Paired axial CT (left) and PSMA PET (right), 18F tracer. Acquired on Siemens Biograph mCT Flow 20.
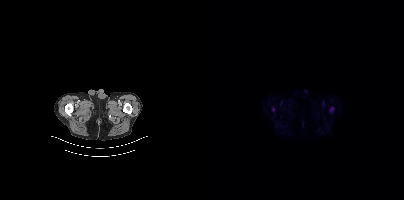
Coordinates are pixels of the whole 404×200 image, on the PET (right) panel. PSMA-avid tumor lesion bounding boxes:
| # | x0 | y0 | x1 | y1 |
|---|---|---|---|---|
| 1 | 330 | 107 | 333 | 112 |
Small PSMA-avid focus (2 to 4 PET voxels across) near (center x, center y): (273, 109).